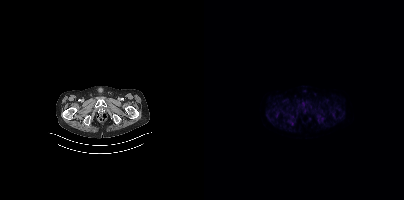
No PSMA-avid tumor lesions on this slice.
modality: PSMA PET/CT | tracer: 18F-PSMA | view: axial | PET matrix: 200×200